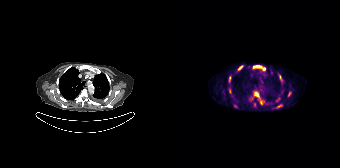
- Two-panel axial: CT | PSMA PET, 68Ga-PSMA tracer
- PET matrix 168×168, 4.1 mm in-plane voxel size
Findings: Coordinates are pixels of the whole 340×168 image, on the PET (right) panel. (showing 12 of 14 foci) PSMA-avid tumor lesion bounding boxes (x0,y0,x1,y1): [253,65,265,70] [254,91,259,97] [276,104,282,108] [279,75,282,81] [288,92,291,96] [238,66,242,69]. Small PSMA-avid foci (2 to 4 PET voxels across) near (center x, center y): (254, 104) (261, 102) (229, 90) (276, 100) (235, 105) (229, 81).